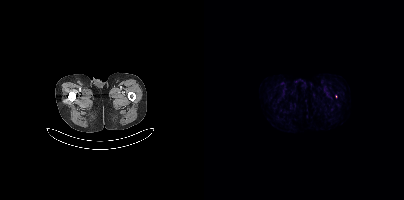
{"modality":"PSMA PET/CT","view":"axial","tracer":"18F-PSMA","image_size":[404,200],"boxes_on":"pet_panel","coord_format":"x0,y0,x1,y1","partial":true,"lesion_bboxes":[]}